Two-panel axial: CT | PSMA PET, [18F]PSMA-1007 tracer. Acquired on Siemens Biograph mCT Flow 20.
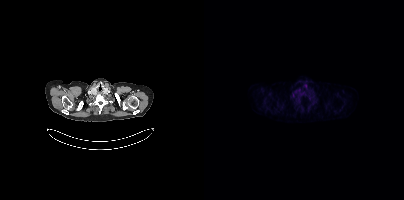
This slice has no annotated PSMA-avid lesion.